modality: PSMA PET/CT | tracer: 18F-PSMA | view: axial
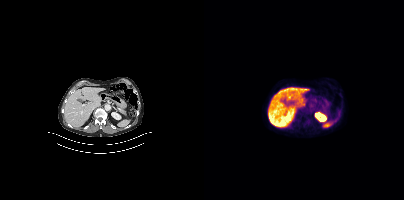
Negative for PSMA-avid disease on this slice.